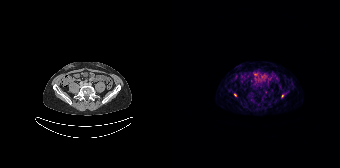
Coordinates are pixels of the whole 340×168 image, on the PET (right) panel. Small PSMA-avid foci (2 to 4 PET voxels across) near (center x, center y): (235, 95) | (282, 96). Left: CT. Right: PSMA PET, same axial level, 68Ga tracer. Acquired on Siemens Biograph 64-4R TruePoint. PET matrix 168×168, 4.1 mm in-plane voxel size.